Left: CT. Right: PSMA PET, same axial level, 18F tracer. Slice position z = -598 mm. PET matrix 256×256, 2.7 mm in-plane voxel size.
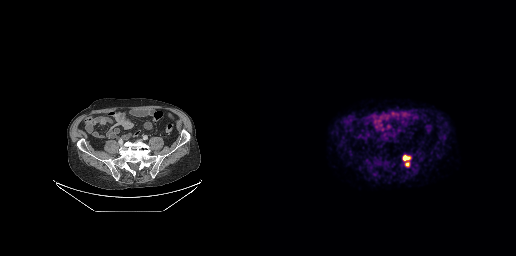
Coordinates are pixels of the whole 516×256 image, on the PET (right) panel. PSMA-avid tumor lesion bounding box (x1, y1, x2, y2): x1=403 y1=156 x2=408 y2=159. Small PSMA-avid focus (2 to 4 PET voxels across) near (center x, center y): (407, 164).